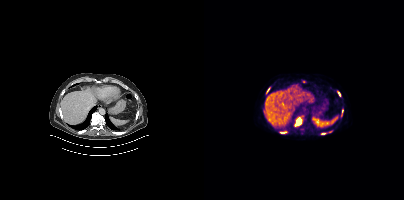
modality: PSMA PET/CT | tracer: 18F | view: axial | PET matrix: 200×200
Coordinates are pixels of the whole 404×200 image, on the PET (right) panel. PSMA-avid tumor lesion bounding box (x1, y1, x2, y2): x1=294 y1=118 x2=301 y2=126. Small PSMA-avid foci (2 to 4 PET voxels across) near (center x, center y): (268, 89) | (339, 93).